- Two-panel axial: CT | PSMA PET, 18F tracer
- acquired on Siemens Biograph mCT Flow 20
- slice 106 of 435
- PET matrix 200×200, 4.1 mm in-plane voxel size
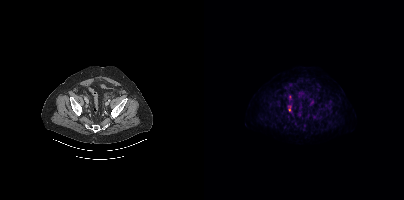
Findings: Coordinates are pixels of the whole 404×200 image, on the PET (right) panel. PSMA-avid tumor lesion bounding box (x1, y1, x2, y2): x1=288 y1=105 x2=291 y2=111.